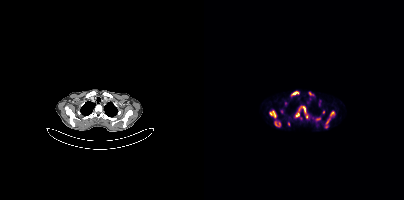
modality: PSMA PET/CT | tracer: 68Ga | view: axial | PET matrix: 200×200
Coordinates are pixels of the whole 404×200 image, on the PET (right) panel. PSMA-avid tumor lesion bounding boxes (x0, y0)-(x1, y1): (270, 110)-(276, 117); (291, 91)-(298, 96); (303, 106)-(307, 117); (330, 111)-(334, 116); (275, 122)-(280, 126); (296, 113)-(301, 119); (309, 92)-(313, 95); (326, 119)-(329, 124); (316, 118)-(320, 120). Small PSMA-avid foci (2 to 4 PET voxels across) near (center x, center y): (281, 111); (286, 103); (288, 123); (323, 112); (326, 126).